Left: CT. Right: PSMA PET, same axial level, [18F]PSMA-1007 tracer. PET matrix 256×256, 2.7 mm in-plane voxel size.
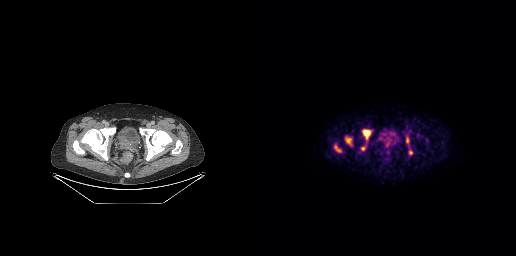
Coordinates are pixels of the whole 516×256 image, on the PET (right) panel. PSMA-avid tumor lesion bounding boxes (partial; 1 more focus not listed):
| # | x0 | y0 | x1 | y1 |
|---|---|---|---|---|
| 1 | 362 | 129 | 371 | 139 |
| 2 | 346 | 137 | 351 | 144 |
| 3 | 406 | 136 | 409 | 143 |
| 4 | 335 | 145 | 340 | 151 |
| 5 | 409 | 150 | 412 | 154 |
Small PSMA-avid focus (2 to 4 PET voxels across) near (center x, center y): (362, 148).